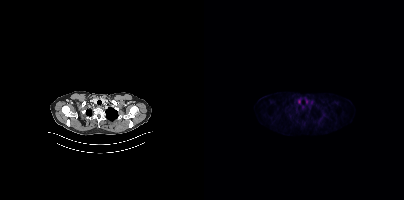
This slice has no annotated PSMA-avid lesion.
modality: PSMA PET/CT | tracer: 18F-PSMA | view: axial | PET matrix: 200×200